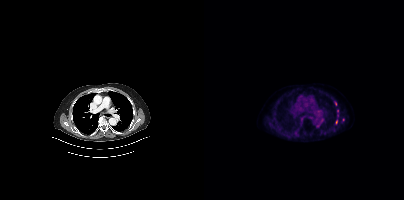
Findings: Coordinates are pixels of the whole 404×200 image, on the PET (right) panel. (showing 2 of 4 foci) PSMA-avid tumor lesion bounding box (x0,y0,x1,y1): [337,109,338,113]. Small PSMA-avid focus (2 to 4 PET voxels across) near (center x, center y): (335, 103).
Technique: Left: CT. Right: PSMA PET, same axial level, [18F]PSMA-1007 tracer.